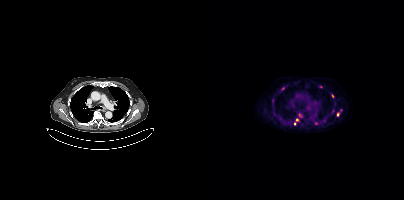
modality: PSMA PET/CT | tracer: [18F]PSMA-1007 | view: axial
Coordinates are pixels of the whole 404×200 image, on the PET (right) panel. (showing 5 of 9 foci) PSMA-avid tumor lesion bounding box (x1, y1, x2, y2): x1=294 y1=119 x2=298 y2=125. Small PSMA-avid foci (2 to 4 PET voxels across) near (center x, center y): (282, 88); (338, 114); (332, 95); (299, 115).